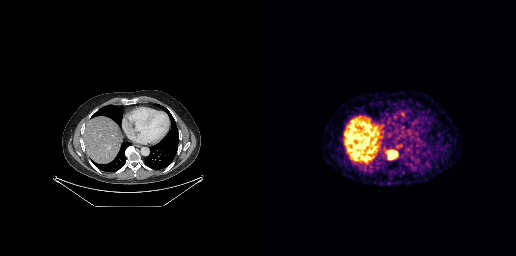
{"modality":"PSMA PET/CT","view":"axial","tracer":"[68Ga]Ga-PSMA-11","image_size":[516,256],"boxes_on":"pet_panel","coord_format":"x0,y0,x1,y1","lesion_bboxes":[[387,150,397,159]]}